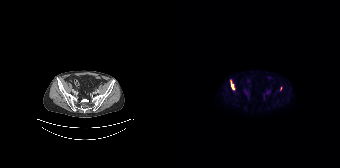
Coordinates are pixels of the whole 340×168 image, on the PET (right) panel. (showing 1 of 2 foci) PSMA-avid tumor lesion bounding box (x1, y1, x2, y2): x1=230 y1=80 x2=234 y2=89.